modality: PSMA PET/CT | tracer: [68Ga]Ga-PSMA-11 | view: axial
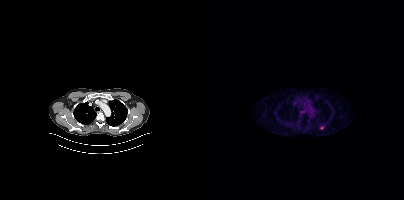
Coordinates are pixels of the whole 404×200 image, on the PET (right) panel. Small PSMA-avid focus (2 to 4 PET voxels across) near (center x, center y): (321, 127).